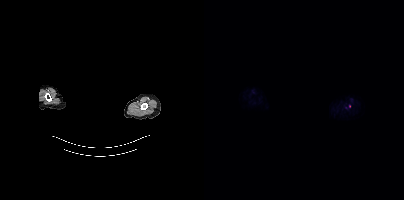
No tumor lesions annotated on this slice. Head region blanked for anonymization (face removed). Paired axial CT (left) and PSMA PET (right), [18F]PSMA-1007 tracer. Slice 414 of 444. PET matrix 200×200, 4.1 mm in-plane voxel size.